Left: CT. Right: PSMA PET, same axial level, 18F tracer.
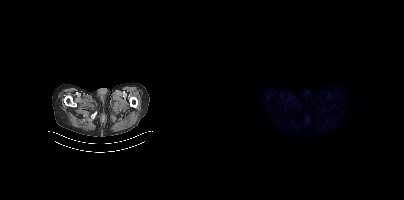
Negative for PSMA-avid disease on this slice.